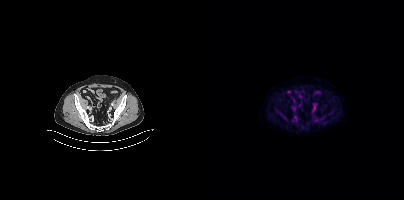
Technique: Paired axial CT (left) and PSMA PET (right), [18F]PSMA-1007 tracer. PET matrix 200×200, 4.1 mm in-plane voxel size.
Findings: Coordinates are pixels of the whole 404×200 image, on the PET (right) panel. PSMA-avid tumor lesion bounding boxes (x0, y0)-(x1, y1): (281, 114)-(288, 120) | (321, 115)-(325, 119). Small PSMA-avid focus (2 to 4 PET voxels across) near (center x, center y): (279, 113).